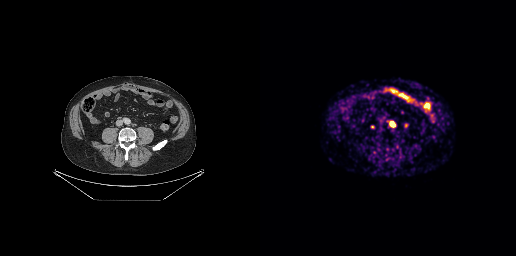
Findings: Coordinates are pixels of the whole 516×256 image, on the PET (right) panel. PSMA-avid tumor lesion bounding box (x1, y1, x2, y2): x1=390 y1=121 x2=395 y2=127.
Technique: Two-panel axial: CT | PSMA PET, [68Ga]Ga-PSMA-11 tracer. acquired on GE Discovery 690. slice 120 of 299.